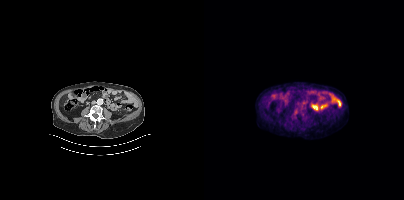
This slice has no annotated PSMA-avid lesion.
modality: PSMA PET/CT | tracer: 18F | view: axial